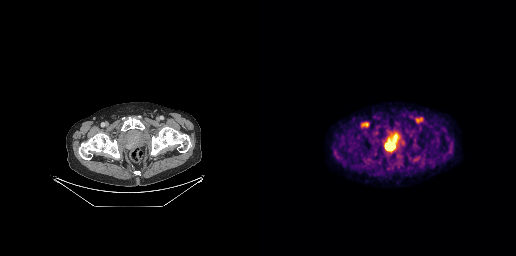
Two-panel axial: CT | PSMA PET, 18F tracer. PET matrix 256×256, 2.7 mm in-plane voxel size. Coordinates are pixels of the whole 516×256 image, on the PET (right) panel. PSMA-avid tumor lesion bounding box (x1, y1, x2, y2): x1=385 y1=142 x2=394 y2=150.